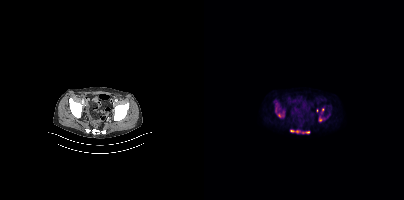
modality: PSMA PET/CT | tracer: [18F]PSMA-1007 | view: axial
Coordinates are pixels of the whole 404×200 image, on the PET (right) panel. (showing 5 of 8 foci) PSMA-avid tumor lesion bounding boxes (x0,y0,x1,y1): [290,130,299,132], [319,116,322,121], [302,131,309,133]. Small PSMA-avid foci (2 to 4 PET voxels across) near (center x, center y): (279, 115), (322, 109).